Technique: Two-panel axial: CT | PSMA PET, 18F-PSMA tracer. acquired on Siemens Biograph mCT Flow 20. PET matrix 200×200, 4.1 mm in-plane voxel size.
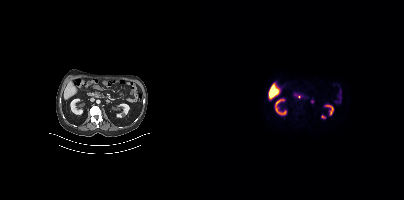
Findings: This slice has no annotated PSMA-avid lesion.